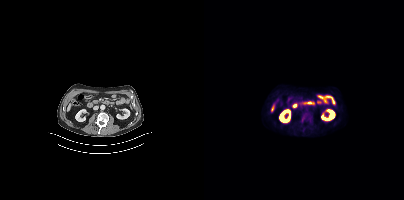
Only PSMA-avid lesion pieces thinner than 2 PET voxels on this slice (not listed).